Paired axial CT (left) and PSMA PET (right), 18F tracer. The head region is masked for de-identification.
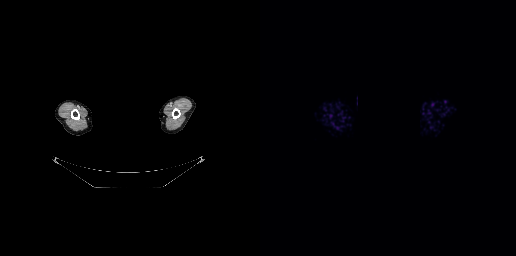
No PSMA-avid tumor lesions on this slice.